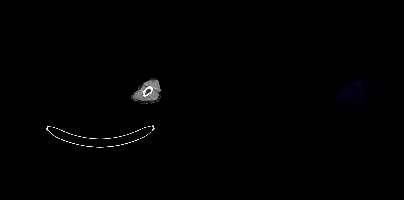
{"modality":"PSMA PET/CT","view":"axial","tracer":"[18F]PSMA-1007","image_size":[404,200],"boxes_on":"pet_panel","coord_format":"x0,y0,x1,y1","psma_avid_lesions":false,"de-identification":"head region blanked (face removed)"}